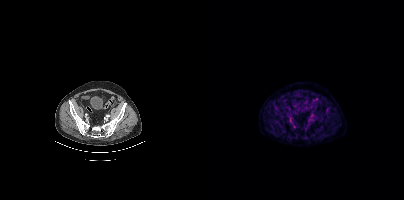
{"modality":"PSMA PET/CT","view":"axial","tracer":"18F","image_size":[404,200],"boxes_on":"pet_panel","coord_format":"x0,y0,x1,y1","psma_avid_lesions":false}